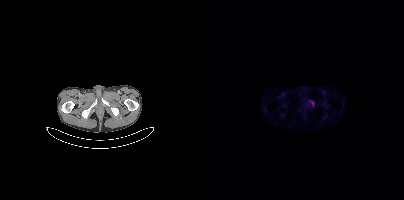
Coordinates are pixels of the whole 404×200 image, on the PET (right) panel. PSMA-avid tumor lesion bounding boxes:
| # | x0 | y0 | x1 | y1 |
|---|---|---|---|---|
| 1 | 309 | 100 | 314 | 106 |
Two-panel axial: CT | PSMA PET, 68Ga-PSMA tracer. Slice position z = -1714 mm. PET matrix 200×200, 4.1 mm in-plane voxel size.